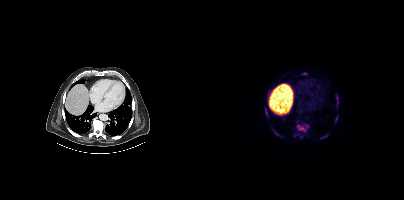
Technique: Two-panel axial: CT | PSMA PET, [18F]PSMA-1007 tracer. acquired on Siemens Biograph mCT Flow 20. slice 265 of 423. PET matrix 200×200, 4.1 mm in-plane voxel size.
Findings: Coordinates are pixels of the whole 404×200 image, on the PET (right) panel. (showing 8 of 9 foci) PSMA-avid tumor lesion bounding boxes (x1, y1, x2, y2): x1=296 y1=123 x2=309 y2=131 / x1=336 y1=94 x2=338 y2=101 / x1=272 y1=129 x2=278 y2=135 / x1=335 y1=116 x2=338 y2=122 / x1=322 y1=134 x2=327 y2=138 / x1=265 y1=110 x2=267 y2=116. Small PSMA-avid foci (2 to 4 PET voxels across) near (center x, center y): (301, 137) / (293, 135).